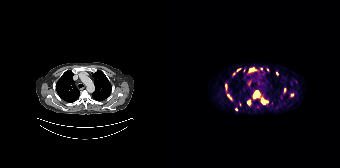
Technique: Two-panel axial: CT | PSMA PET, [68Ga]Ga-PSMA-11 tracer. slice position z = -454 mm.
Findings: Coordinates are pixels of the whole 340×168 image, on the PET (right) panel. (showing 11 of 16 foci) PSMA-avid tumor lesion bounding boxes (x0,y0,x1,y1): [253,90,259,97]; [262,98,267,103]; [250,68,254,70]; [239,102,241,106]; [225,84,226,88]. Small PSMA-avid foci (2 to 4 PET voxels across) near (center x, center y): (248, 102); (267, 69); (277, 73); (292, 94); (233, 73); (236, 109).